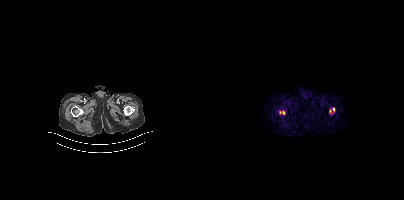
{"modality":"PSMA PET/CT","view":"axial","tracer":"18F-PSMA","image_size":[404,200],"boxes_on":"pet_panel","coord_format":"x0,y0,x1,y1","lesion_bboxes":[[329,107,335,114],[279,110,285,115]]}